modality: PSMA PET/CT | tracer: 18F | view: axial
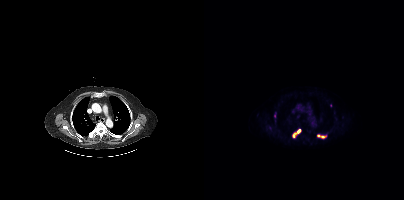
Coordinates are pixels of the whole 404×200 image, on the PET (right) panel. PSMA-avid tumor lesion bounding boxes (x0,y0,x1,y1): [293,129,300,137]; [317,134,326,138].